Left: CT. Right: PSMA PET, same axial level, 18F-PSMA tracer. Acquired on Siemens Biograph mCT Flow 20. Slice 22 of 377. PET matrix 200×200, 4.1 mm in-plane voxel size.
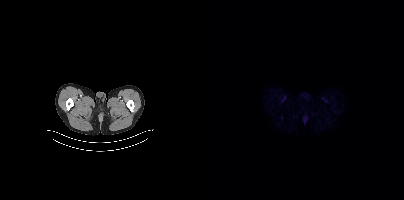
No PSMA-avid tumor lesions on this slice.